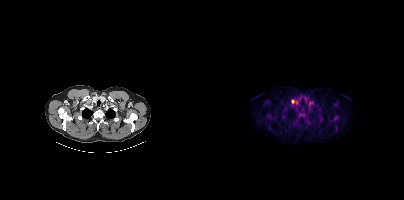
{"modality":"PSMA PET/CT","view":"axial","tracer":"[18F]PSMA-1007","image_size":[404,200],"boxes_on":"pet_panel","coord_format":"x0,y0,x1,y1","lesion_bboxes":[[296,102,299,106]],"small_foci_centers":[[292,101],[311,102]]}